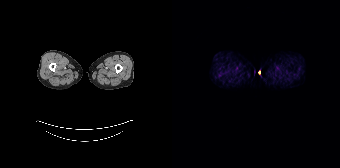
Negative for PSMA-avid disease on this slice.